- Paired axial CT (left) and PSMA PET (right), 18F-PSMA tracer
- PET matrix 200×200, 4.1 mm in-plane voxel size
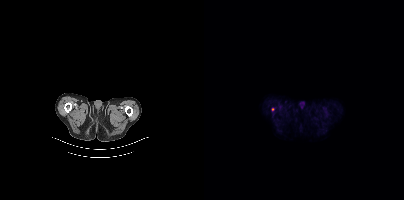
Findings: Coordinates are pixels of the whole 404×200 image, on the PET (right) panel. Small PSMA-avid focus (2 to 4 PET voxels across) near (center x, center y): (272, 109).